Paired axial CT (left) and PSMA PET (right), 18F-PSMA tracer. PET matrix 200×200, 4.1 mm in-plane voxel size.
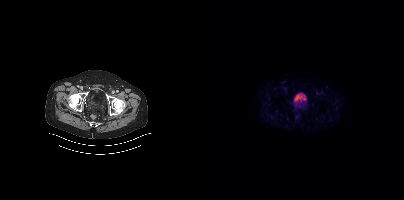
No tumor lesions annotated on this slice.